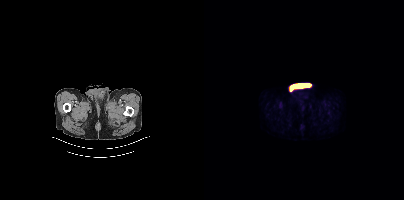
No PSMA-avid tumor lesions on this slice. Left: CT. Right: PSMA PET, same axial level, [18F]PSMA-1007 tracer. Slice 30 of 427.